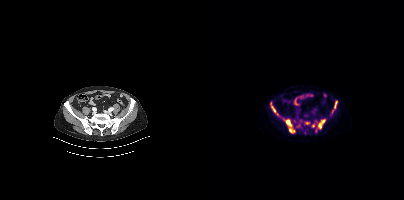
{"image_size":[404,200],"boxes_on":"pet_panel","coord_format":"x0,y0,x1,y1","lesion_bboxes":[[284,119,294,132],[318,119,325,128],[270,102,275,112],[295,124,302,128],[332,101,337,112]],"small_foci_centers":[[306,123],[294,121],[313,125],[316,130],[277,114],[315,120]],"modality":"PSMA PET/CT","view":"axial","tracer":"[18F]PSMA-1007"}